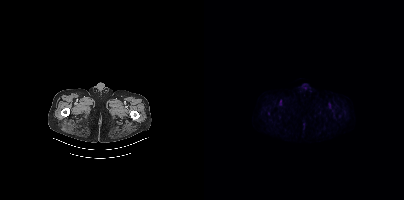
Coordinates are pixels of the whole 404×200 image, on the PET (right) panel. Small PSMA-avid focus (2 to 4 PET voxels across) near (center x, center y): (268, 112). Left: CT. Right: PSMA PET, same axial level, 18F-PSMA tracer. Acquired on Siemens Biograph mCT Flow 20. Slice position z = -1506 mm. PET matrix 200×200, 4.1 mm in-plane voxel size.